Paired axial CT (left) and PSMA PET (right), 18F tracer. Acquired on Siemens Biograph 64-4R TruePoint. Slice 65 of 165.
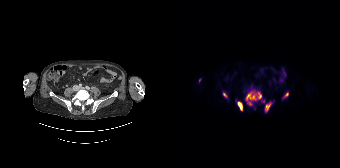
Coordinates are pixels of the whole 340×168 image, on the PET (right) panel. PSMA-avid tumor lesion bounding boxes:
| # | x0 | y0 | x1 | y1 |
|---|---|---|---|---|
| 1 | 245 | 90 | 261 | 105 |
| 2 | 265 | 102 | 271 | 112 |
| 3 | 237 | 101 | 242 | 110 |
| 4 | 223 | 92 | 227 | 97 |
Small PSMA-avid foci (2 to 4 PET voxels across) near (center x, center y): (286, 94); (263, 101); (199, 80).